Two-panel axial: CT | PSMA PET, [18F]PSMA-1007 tracer.
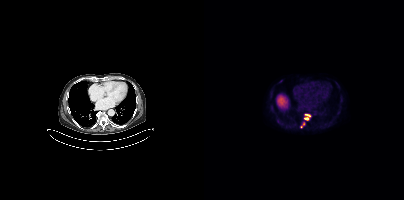
Coordinates are pixels of the whole 404×200 image, on the PET (right) panel. PSMA-avid tumor lesion bounding boxes (partial; 1 more focus not listed):
| # | x0 | y0 | x1 | y1 |
|---|---|---|---|---|
| 1 | 305 | 114 | 310 | 119 |
Small PSMA-avid focus (2 to 4 PET voxels across) near (center x, center y): (304, 124).